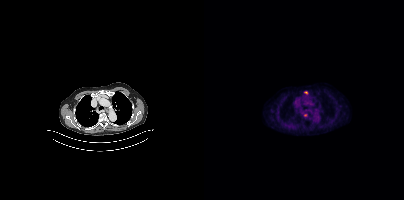
Coordinates are pixels of the whole 404×200 image, on the PET (right) panel. (showing 1 of 2 foci) Small PSMA-avid focus (2 to 4 PET voxels across) near (center x, center y): (305, 92).